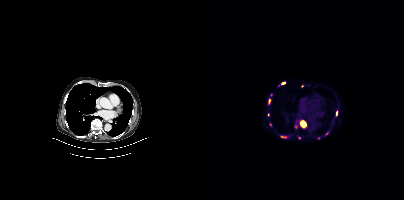
Coordinates are pixels of the whole 404×200 image, on the PET (right) panel. (showing 9 of 13 foci) PSMA-avid tumor lesion bounding boxes (x1, y1, x2, y2): x1=301 y1=121 x2=306 y2=126; x1=281 y1=136 x2=286 y2=137; x1=336 y1=111 x2=337 y2=115. Small PSMA-avid foci (2 to 4 PET voxels across) near (center x, center y): (283, 83); (269, 100); (270, 124); (268, 114); (299, 137); (326, 133).